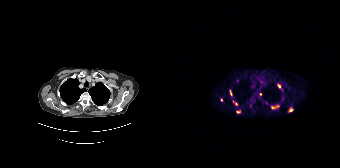
Coordinates are pixels of the whole 340×168 image, on the PET (right) panel. PSMA-avid tumor lesion bounding boxes (x0,y0,x1,y1): [271,105,278,108]; [230,90,232,95]; [233,101,237,104]. Small PSMA-avid foci (2 to 4 PET voxels across) near (center x, center y): (290, 109); (238, 111); (279, 86); (260, 94); (221, 99).